modality: PSMA PET/CT | tracer: 18F | view: axial | PET matrix: 200×200
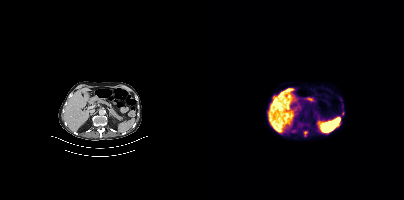
Coordinates are pixels of the whole 404×200 image, on the PET (right) panel. Small PSMA-avid focus (2 to 4 PET voxels across) near (center x, center y): (305, 132).